Left: CT. Right: PSMA PET, same axial level, 18F tracer. PET matrix 200×200, 4.1 mm in-plane voxel size. A rectangular region was set to black for de-identification.
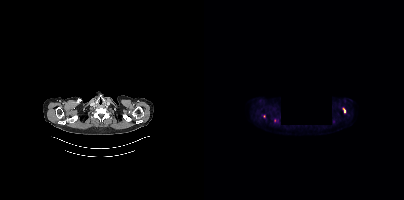
Coordinates are pixels of the whole 404×200 image, on the PET (right) panel. (showing 1 of 3 foci) PSMA-avid tumor lesion bounding box (x0, y0)-(x1, y1): (343, 108)-(345, 112).